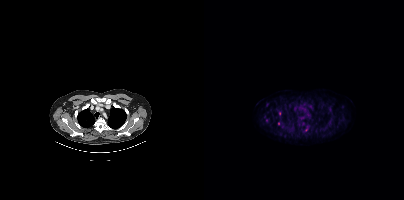
Two-panel axial: CT | PSMA PET, 18F tracer. Coordinates are pixels of the whole 404×200 image, on the PET (right) panel. (showing 3 of 4 foci) PSMA-avid tumor lesion bounding box (x0,y0,x1,y1): [305,126,307,131]. Small PSMA-avid foci (2 to 4 PET voxels across) near (center x, center y): (279, 113), (278, 123).